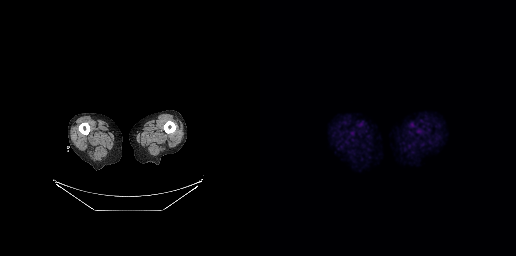
{"image_size":[516,256],"boxes_on":"pet_panel","coord_format":"x0,y0,x1,y1","psma_avid_lesions":false,"modality":"PSMA PET/CT","view":"axial","tracer":"[18F]PSMA-1007"}